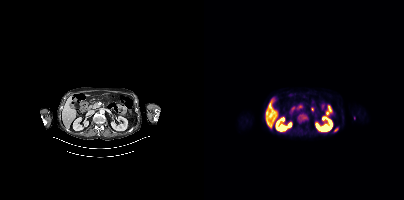
- Left: CT. Right: PSMA PET, same axial level, [18F]PSMA-1007 tracer
- acquired on Siemens Biograph mCT Flow 20
Findings: Coordinates are pixels of the whole 404×200 image, on the PET (right) panel. PSMA-avid tumor lesion bounding boxes (x0,y0,x1,y1): [298,114,307,121] [334,127,338,132].